Two-panel axial: CT | PSMA PET, [18F]PSMA-1007 tracer. Slice 84 of 403.
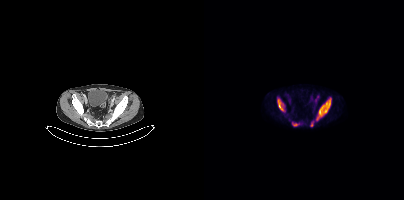
Coordinates are pixels of the whole 404×200 image, on the PET (right) panel. PSMA-avid tumor lesion bounding boxes (x0, y0)-(x1, y1): (316, 97)-(331, 120) | (277, 98)-(285, 111) | (310, 121)-(313, 126) | (292, 123)-(297, 125).